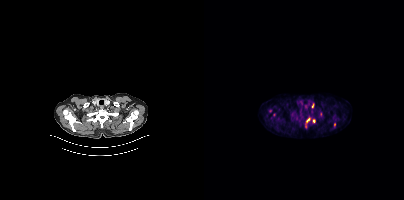
Technique: Two-panel axial: CT | PSMA PET, 18F-PSMA tracer. slice position z = -426 mm. PET matrix 200×200, 4.1 mm in-plane voxel size.
Findings: Coordinates are pixels of the whole 404×200 image, on the PET (right) panel. (showing 3 of 6 foci) PSMA-avid tumor lesion bounding box (x0, y0)-(x1, y1): (306, 118)-(310, 122). Small PSMA-avid foci (2 to 4 PET voxels across) near (center x, center y): (314, 120); (312, 105).